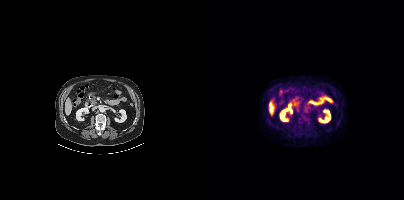
Negative for PSMA-avid disease on this slice.